modality: PSMA PET/CT | tracer: 18F-PSMA | view: axial | PET matrix: 168×168
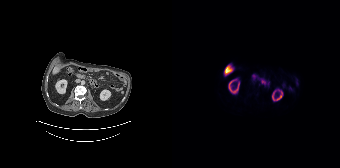
Only PSMA-avid lesion pieces thinner than 2 PET voxels on this slice (not listed).